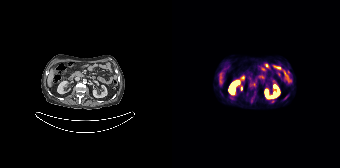
modality: PSMA PET/CT | tracer: 68Ga-PSMA | view: axial
Coordinates are pixels of the whole 340×168 image, on the PET (right) panel. (showing 4 of 5 foci) Small PSMA-avid foci (2 to 4 PET voxels across) near (center x, center y): (287, 95) (271, 102) (233, 98) (290, 81).